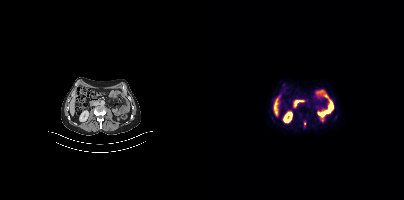
{"modality":"PSMA PET/CT","view":"axial","tracer":"18F","image_size":[404,200],"boxes_on":"pet_panel","coord_format":"x0,y0,x1,y1","lesion_bboxes":[],"small_foci_centers":[[304,123]]}